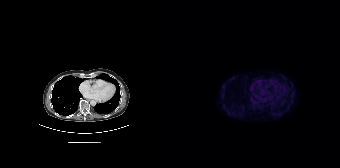
- Two-panel axial: CT | PSMA PET, [18F]PSMA-1007 tracer
- acquired on Siemens Biograph 64-4R TruePoint
- slice position z = -853 mm
Findings: No PSMA-avid tumor lesions on this slice.